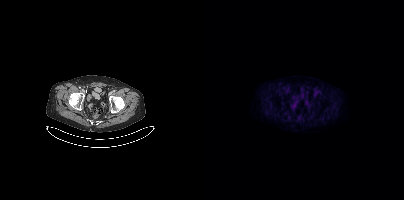
Negative for PSMA-avid disease on this slice.